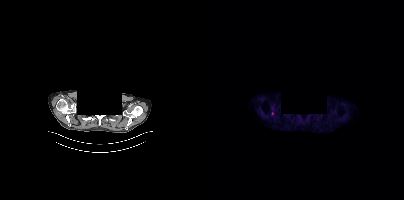
Coordinates are pixels of the whole 404×200 image, on the PET (right) panel. Small PSMA-avid focus (2 to 4 PET voxels across) near (center x, center y): (272, 113). Paired axial CT (left) and PSMA PET (right), 18F tracer. PET matrix 200×200, 4.1 mm in-plane voxel size. An anonymization step blacked out a rectangle over the head in this scan.